- Paired axial CT (left) and PSMA PET (right), 18F-PSMA tracer
- acquired on GE Discovery 690
- slice position z = -846 mm
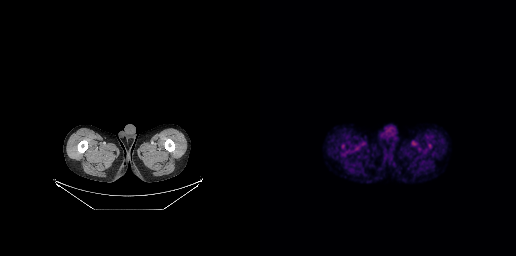
Findings: Negative for PSMA-avid disease on this slice.